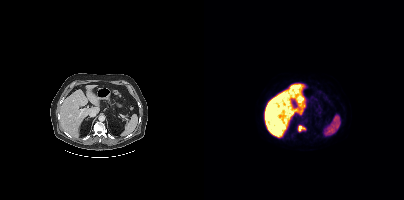
Coordinates are pixels of the whole 404×200 image, on the PET (right) panel. PSMA-avid tumor lesion bounding box (x1, y1, x2, y2): x1=298 y1=125 x2=305 y2=131.
modality: PSMA PET/CT | tracer: 18F-PSMA | view: axial